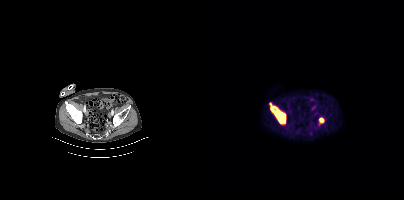
{"modality":"PSMA PET/CT","view":"axial","tracer":"[18F]PSMA-1007","image_size":[404,200],"boxes_on":"pet_panel","coord_format":"x0,y0,x1,y1","lesion_bboxes":[[269,102,286,124],[318,118,324,126]]}